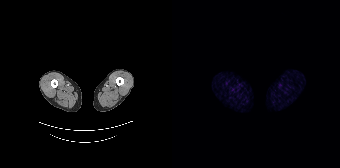
No tumor lesions annotated on this slice. Two-panel axial: CT | PSMA PET, [68Ga]Ga-PSMA-11 tracer. Slice 8 of 195.